Two-panel axial: CT | PSMA PET, 18F tracer. Slice 87 of 462. PET matrix 200×200, 4.1 mm in-plane voxel size.
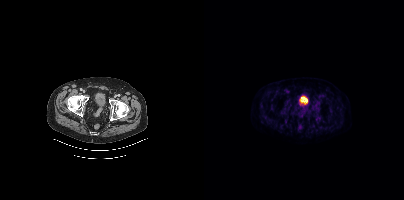
This slice has no annotated PSMA-avid lesion.